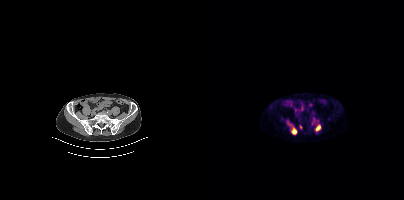
modality: PSMA PET/CT | tracer: 68Ga-PSMA | view: axial | PET matrix: 200×200
Coordinates are pixels of the whole 404×200 image, on the PET (right) panel. PSMA-avid tumor lesion bounding boxes (x0, y0)-(x1, y1): (291, 127)-(296, 134) / (315, 125)-(320, 130). Small PSMA-avid focus (2 to 4 PET voxels across) near (center x, center y): (300, 126).